modality: PSMA PET/CT | tracer: 68Ga-PSMA | view: axial | PET matrix: 168×168
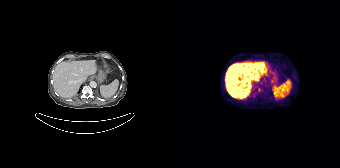
Only PSMA-avid lesion pieces thinner than 2 PET voxels on this slice (not listed).